Any black rectangle over the head is a privacy mask, not anatomy.
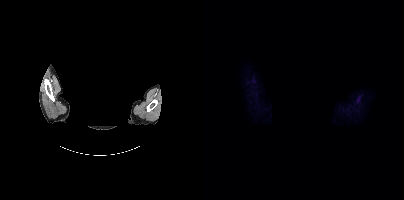
No tumor lesions annotated on this slice.